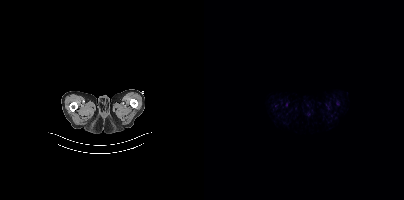
No PSMA-avid tumor lesions on this slice.